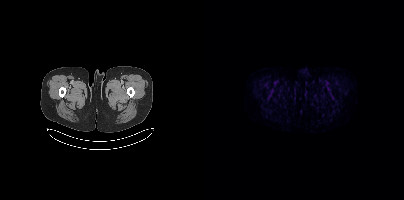
Coordinates are pixels of the whole 404×200 image, on the PET (right) panel. PSMA-avid tumor lesion bounding boxes (x0, y0)-(x1, y1): (329, 90)-(333, 97) / (269, 89)-(273, 92). Left: CT. Right: PSMA PET, same axial level, 18F-PSMA tracer. Acquired on Siemens Biograph mCT Flow 20. Slice position z = -823 mm. PET matrix 200×200, 4.1 mm in-plane voxel size.